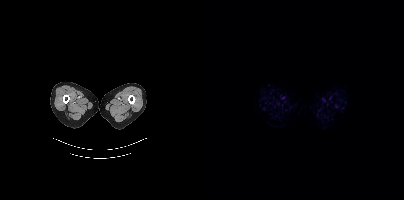
No PSMA-avid tumor lesions on this slice.